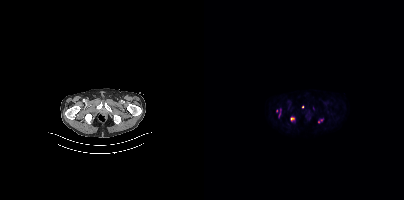
Coordinates are pixels of the whole 404×200 image, on the PET (right) panel. Small PSMA-avid foci (2 to 4 PET voxels across) near (center x, center y): (292, 118) (318, 121) (302, 106). Paired axial CT (left) and PSMA PET (right), [18F]PSMA-1007 tracer. Slice 35 of 403. PET matrix 200×200, 4.1 mm in-plane voxel size.